- Left: CT. Right: PSMA PET, same axial level, [18F]PSMA-1007 tracer
- acquired on Siemens Biograph mCT Flow 20
- PET matrix 200×200, 4.1 mm in-plane voxel size
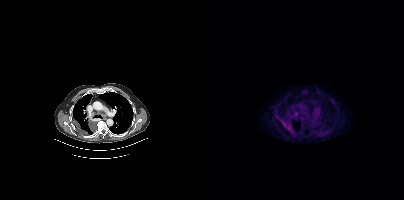
Findings: Coordinates are pixels of the whole 404×200 image, on the PET (right) panel. PSMA-avid tumor lesion bounding boxes (x0, y0)-(x1, y1): (286, 124)-(293, 132); (280, 119)-(286, 125). Small PSMA-avid foci (2 to 4 PET voxels across) near (center x, center y): (296, 114); (292, 115).